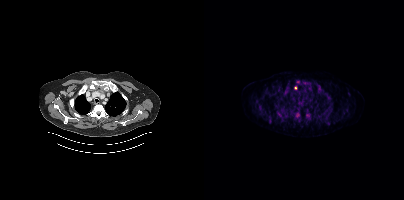
Findings: Coordinates are pixels of the whole 404×200 image, on the PET (right) panel. (showing 8 of 11 foci) PSMA-avid tumor lesion bounding boxes (x1, y1, x2, y2): x1=292 y1=112 x2=300 y2=119 / x1=305 y1=109 x2=310 y2=123 / x1=325 y1=93 x2=331 y2=99 / x1=318 y1=87 x2=321 y2=92 / x1=258 y1=105 x2=262 y2=109 / x1=284 y1=91 x2=287 y2=95. Small PSMA-avid foci (2 to 4 PET voxels across) near (center x, center y): (270, 120) / (295, 88).
Technique: Two-panel axial: CT | PSMA PET, 18F-PSMA tracer. acquired on Siemens Biograph mCT Flow 20. PET matrix 200×200, 4.1 mm in-plane voxel size.